Paired axial CT (left) and PSMA PET (right), 18F tracer. Acquired on Siemens Biograph mCT Flow 20.
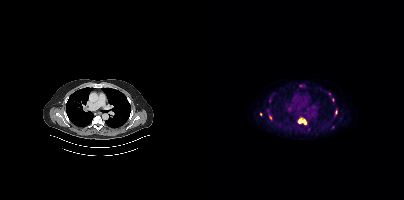
Coordinates are pixels of the whole 404×200 image, on the PET (right) panel. (showing 3 of 5 foci) PSMA-avid tumor lesion bounding box (x0,y0,x1,y1): [298,117,306,124]. Small PSMA-avid foci (2 to 4 PET voxels across) near (center x, center y): (260, 114) (270, 117).